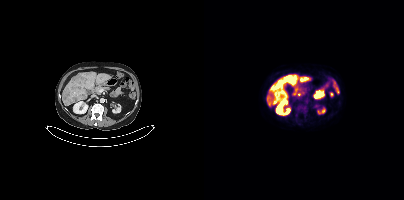
Two-panel axial: CT | PSMA PET, [18F]PSMA-1007 tracer. Acquired on Siemens Biograph mCT Flow 20. Slice 196 of 431. PET matrix 200×200, 4.1 mm in-plane voxel size.
Coordinates are pixels of the whole 404×200 image, on the PET (right) panel. PSMA-avid tumor lesion bounding boxes:
| # | x0 | y0 | x1 | y1 |
|---|---|---|---|---|
| 1 | 276 | 81 | 282 | 87 |
| 2 | 290 | 79 | 295 | 85 |
| 3 | 283 | 76 | 287 | 80 |
Small PSMA-avid focus (2 to 4 PET voxels across) near (center x, center y): (304, 78).